modality: PSMA PET/CT | tracer: 18F-PSMA | view: axial | PET matrix: 256×256
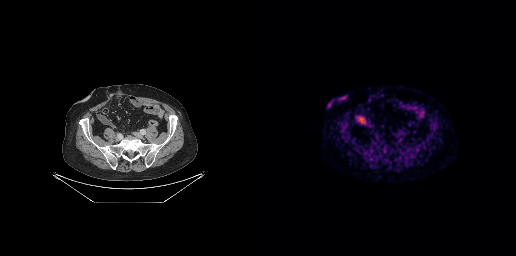
No tumor lesions annotated on this slice.